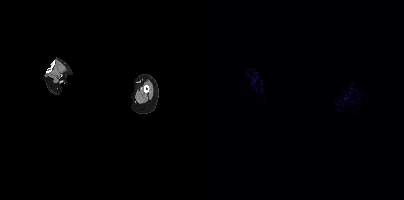
This slice has no annotated PSMA-avid lesion. Paired axial CT (left) and PSMA PET (right), [68Ga]Ga-PSMA-11 tracer. Acquired on Siemens Biograph mCT Flow 20. Slice 436 of 444. PET matrix 200×200, 4.1 mm in-plane voxel size. Head region blanked for anonymization (face removed).